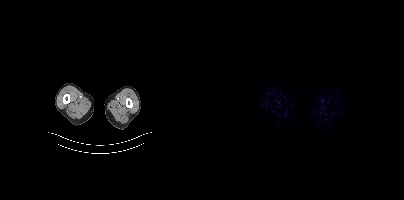
Negative for PSMA-avid disease on this slice.